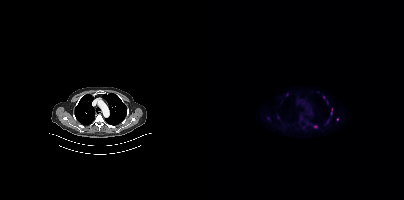
Coordinates are pixels of the whole 404×200 image, on the PET (right) panel. Small PSMA-avid foci (2 to 4 PET voxels across) near (center x, center y): (337, 119) | (315, 126).
modality: PSMA PET/CT | tracer: 18F | view: axial